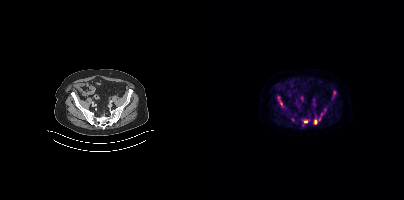
Left: CT. Right: PSMA PET, same axial level, 18F tracer. Coordinates are pixels of the whole 404×200 image, on the PET (right) panel. (showing 5 of 6 foci) PSMA-avid tumor lesion bounding boxes (x0, y0)-(x1, y1): (314, 113)-(322, 124); (332, 90)-(336, 99); (278, 97)-(282, 106). Small PSMA-avid foci (2 to 4 PET voxels across) near (center x, center y): (305, 121); (315, 115).